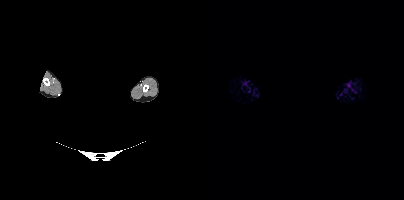
A rectangle over the head was blacked out to remove identifiable facial features.
This slice has no annotated PSMA-avid lesion.